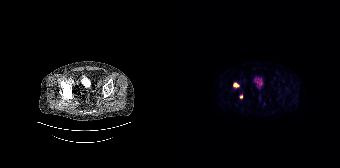
{"modality":"PSMA PET/CT","view":"axial","tracer":"18F","image_size":[340,168],"boxes_on":"pet_panel","coord_format":"x0,y0,x1,y1","lesion_bboxes":[[233,82,239,87]],"small_foci_centers":[[241,96]]}